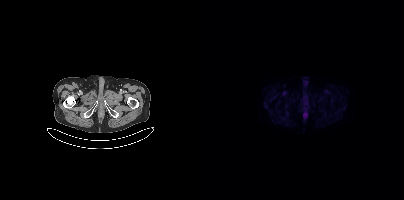
{"modality":"PSMA PET/CT","view":"axial","tracer":"18F","image_size":[404,200],"boxes_on":"pet_panel","coord_format":"x0,y0,x1,y1","psma_avid_lesions":false}